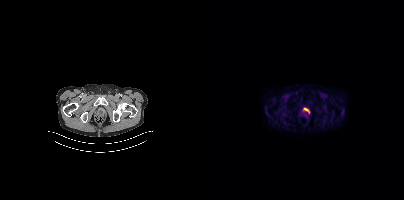
Two-panel axial: CT | PSMA PET, 18F-PSMA tracer. Acquired on Siemens Biograph mCT Flow 20.
Coordinates are pixels of the whole 404×200 image, on the PET (right) panel. PSMA-avid tumor lesion bounding boxes:
| # | x0 | y0 | x1 | y1 |
|---|---|---|---|---|
| 1 | 303 | 107 | 309 | 113 |